- Two-panel axial: CT | PSMA PET, 68Ga tracer
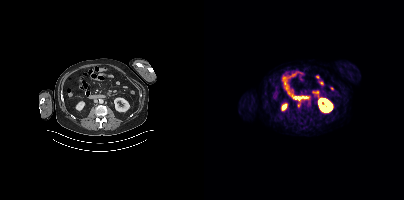
Findings: Coordinates are pixels of the whole 404×200 image, on the PET (right) panel. Small PSMA-avid focus (2 to 4 PET voxels across) near (center x, center y): (298, 105).